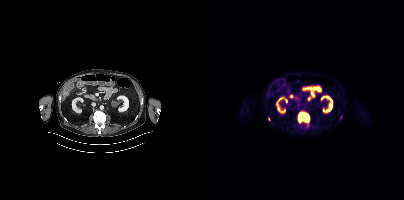
Left: CT. Right: PSMA PET, same axial level, 18F-PSMA tracer. PET matrix 200×200, 4.1 mm in-plane voxel size. Coordinates are pixels of the whole 404×200 image, on the PET (right) panel. PSMA-avid tumor lesion bounding box (x1, y1, x2, y2): x1=298 y1=112 x2=309 y2=122. Small PSMA-avid foci (2 to 4 PET voxels across) near (center x, center y): (268, 119); (341, 116).